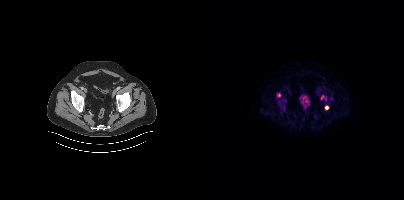
Technique: Left: CT. Right: PSMA PET, same axial level, 18F-PSMA tracer. acquired on Siemens Biograph mCT Flow 20. slice 97 of 454. PET matrix 200×200, 4.1 mm in-plane voxel size.
Findings: Coordinates are pixels of the whole 404×200 image, on the PET (right) panel. PSMA-avid tumor lesion bounding boxes (x0,y0,x1,y1): [277,93,281,97] [321,95,324,99]. Small PSMA-avid focus (2 to 4 PET voxels across) near (center x, center y): (326, 107).